- Paired axial CT (left) and PSMA PET (right), [18F]PSMA-1007 tracer
- PET matrix 200×200, 4.1 mm in-plane voxel size
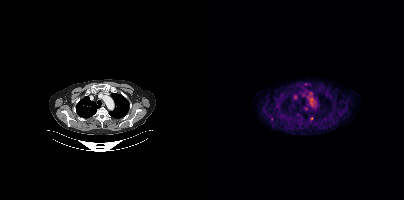
Findings: Coordinates are pixels of the whole 404×200 image, on the PET (right) panel. (showing 1 of 3 foci) Small PSMA-avid focus (2 to 4 PET voxels across) near (center x, center y): (311, 118).